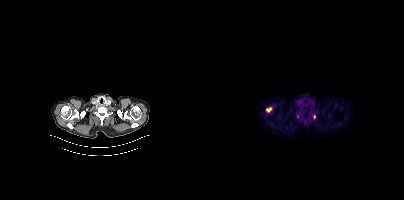
Coordinates are pixels of the whole 404×200 image, on the PET (right) panel. PSMA-avid tumor lesion bounding box (x0,y0,x1,y1): [266,108,271,111]. Small PSMA-avid focus (2 to 4 PET voxels across) near (center x, center y): (314, 116).